Technique: Left: CT. Right: PSMA PET, same axial level, 18F tracer. acquired on Siemens Biograph 64-4R TruePoint. slice position z = -733 mm.
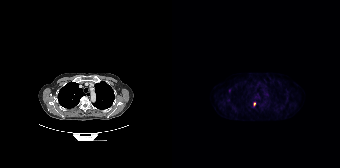
Findings: Coordinates are pixels of the whole 340×168 image, on the PET (right) panel. Small PSMA-avid foci (2 to 4 PET voxels across) near (center x, center y): (254, 103) (229, 90).